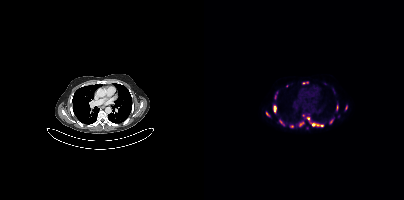
Technique: Left: CT. Right: PSMA PET, same axial level, 18F-PSMA tracer. slice 282 of 407. PET matrix 200×200, 4.1 mm in-plane voxel size.
Findings: Coordinates are pixels of the whole 404×200 image, on the PET (right) panel. (showing 11 of 13 foci) PSMA-avid tumor lesion bounding boxes (x1, y1, x2, y2): x1=312 y1=123 x2=323 y2=127; x1=299 y1=121 x2=304 y2=126; x1=273 y1=106 x2=276 y2=112; x1=302 y1=82 x2=308 y2=84; x1=345 y1=105 x2=347 y2=110; x1=330 y1=119 x2=332 y2=123. Small PSMA-avid foci (2 to 4 PET voxels across) near (center x, center y): (291, 126); (308, 118); (275, 97); (281, 121); (266, 113).